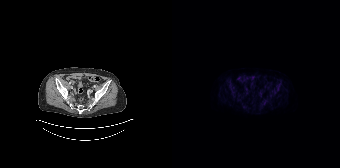
modality: PSMA PET/CT | tracer: 18F | view: axial | PET matrix: 168×168
Only PSMA-avid lesion pieces thinner than 2 PET voxels on this slice (not listed).